Paired axial CT (left) and PSMA PET (right), 18F tracer. Acquired on Siemens Biograph mCT Flow 20.
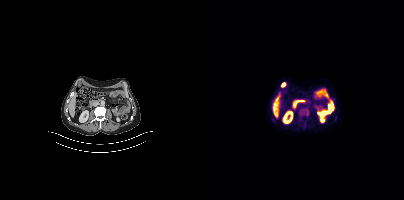
Only PSMA-avid lesion pieces thinner than 2 PET voxels on this slice (not listed).